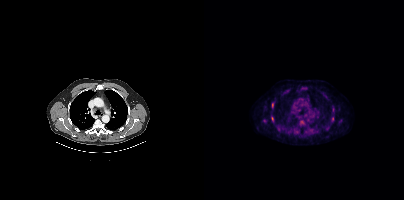
modality: PSMA PET/CT | tracer: [18F]PSMA-1007 | view: axial
Coordinates are pixels of the whole 404×200 image, on the PET (right) panel. PSMA-avid tumor lesion bounding box (x0,y0,x1,y1): [271,117,273,121]. Small PSMA-avid foci (2 to 4 PET voxels across) near (center x, center y): (332, 118), (273, 102), (333, 107).